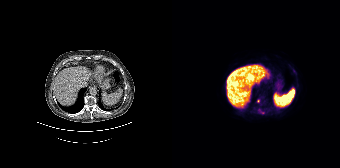
Findings: Coordinates are pixels of the whole 340×168 image, on the PET (right) panel. Small PSMA-avid foci (2 to 4 PET voxels across) near (center x, center y): (258, 101); (262, 112).
Technique: Paired axial CT (left) and PSMA PET (right), 18F-PSMA tracer.